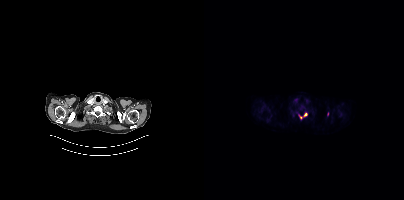
Left: CT. Right: PSMA PET, same axial level, 18F-PSMA tracer. PET matrix 200×200, 4.1 mm in-plane voxel size. Coordinates are pixels of the whole 404×200 image, on the PET (right) panel. (showing 2 of 3 foci) Small PSMA-avid foci (2 to 4 PET voxels across) near (center x, center y): (305, 114), (300, 117).